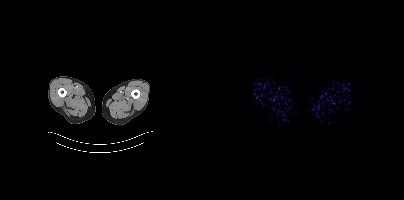
Negative for PSMA-avid disease on this slice.